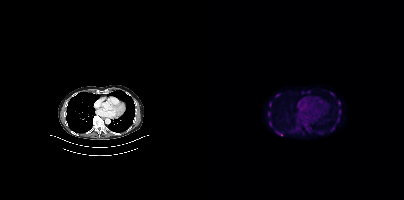
Technique: Paired axial CT (left) and PSMA PET (right), [18F]PSMA-1007 tracer. PET matrix 200×200, 4.1 mm in-plane voxel size.
Findings: Coordinates are pixels of the whole 404×200 image, on the PET (right) panel. PSMA-avid tumor lesion bounding boxes (x0,y0,x1,y1): [338,101,340,105], [269,102,271,106], [339,109,341,114], [337,117,339,121]. Small PSMA-avid foci (2 to 4 PET voxels across) near (center x, center y): (277, 95), (269, 113), (270, 124), (281, 134).